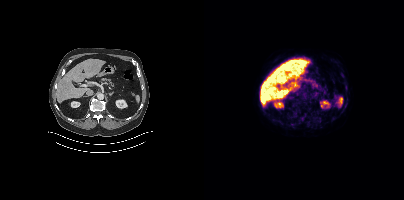
Technique: Left: CT. Right: PSMA PET, same axial level, 18F tracer. slice 231 of 454.
Findings: No tumor lesions annotated on this slice.